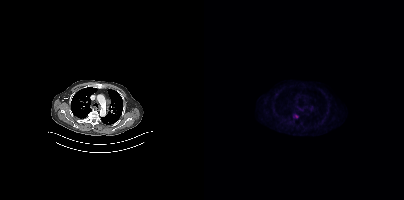
Paired axial CT (left) and PSMA PET (right), 18F-PSMA tracer. Slice 275 of 383. Coordinates are pixels of the whole 404×200 image, on the PET (right) panel. Small PSMA-avid focus (2 to 4 PET voxels across) near (center x, center y): (296, 116).